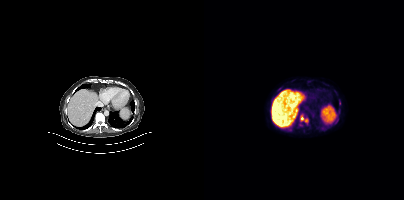
{"modality":"PSMA PET/CT","view":"axial","tracer":"[18F]PSMA-1007","image_size":[404,200],"boxes_on":"pet_panel","coord_format":"x0,y0,x1,y1","partial":true,"lesion_bboxes":[[300,115,308,122],[333,120,337,123]],"small_foci_centers":[[300,124],[278,89]]}